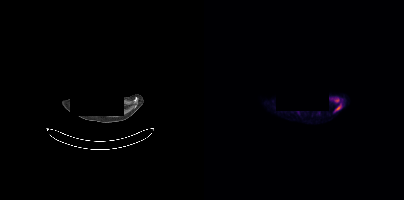
Findings: Coordinates are pixels of the whole 404×200 image, on the PET (right) panel. PSMA-avid tumor lesion bounding box (x0, y0)-(x1, y1): (335, 105)-(340, 110). Small PSMA-avid focus (2 to 4 PET voxels across) near (center x, center y): (336, 100).
- Paired axial CT (left) and PSMA PET (right), 18F-PSMA tracer
- slice 357 of 401
- PET matrix 200×200, 4.1 mm in-plane voxel size
- the head region is masked for de-identification